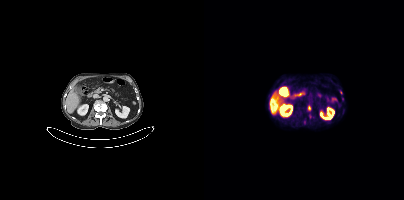
Coordinates are pixels of the whole 404×200 image, on the PET (right) panel. (showing 2 of 3 foci) Small PSMA-avid foci (2 to 4 PET voxels across) near (center x, center y): (309, 107) / (342, 98).